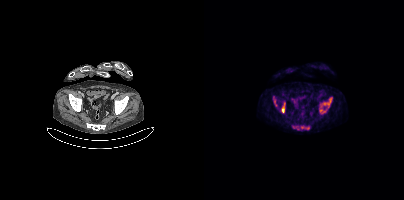
Coordinates are pixels of the whole 404×200 image, on the PET (right) panel. (showing 8 of 9 foci) PSMA-avid tumor lesion bounding boxes (x0, y0)-(x1, y1): (301, 126)-(309, 129) | (273, 96)-(277, 106) | (323, 98)-(331, 105) | (281, 106)-(284, 112) | (293, 126)-(299, 129). Small PSMA-avid foci (2 to 4 PET voxels across) near (center x, center y): (321, 110) | (284, 102) | (324, 111).
modality: PSMA PET/CT | tracer: 18F | view: axial